Left: CT. Right: PSMA PET, same axial level, 18F-PSMA tracer. Acquired on Siemens Biograph mCT Flow 20. PET matrix 200×200, 4.1 mm in-plane voxel size.
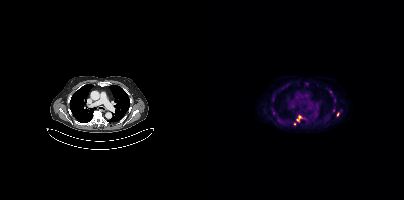
Coordinates are pixels of the whole 404×200 image, on the PET (right) panel. (showing 4 of 5 foci) PSMA-avid tumor lesion bounding boxes (x1, y1, x2, y2): x1=296 y1=116 x2=301 y2=121 / x1=337 y1=112 x2=339 y2=116. Small PSMA-avid foci (2 to 4 PET voxels across) near (center x, center y): (294, 123) / (330, 91).